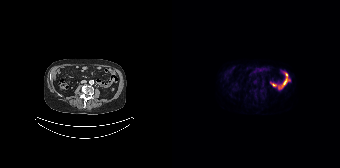
Technique: Left: CT. Right: PSMA PET, same axial level, 18F-PSMA tracer. acquired on Siemens Biograph 64-4R TruePoint. PET matrix 168×168, 4.1 mm in-plane voxel size.
Findings: No tumor lesions annotated on this slice.